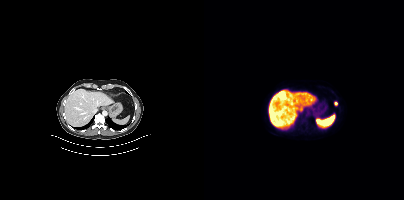
{"image_size":[404,200],"boxes_on":"pet_panel","coord_format":"x0,y0,x1,y1","lesion_bboxes":[],"small_foci_centers":[[335,103]],"modality":"PSMA PET/CT","view":"axial","tracer":"18F-PSMA"}